modality: PSMA PET/CT | tracer: 18F-PSMA | view: axial | PET matrix: 200×200
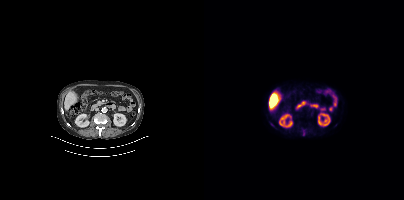
No PSMA-avid tumor lesions on this slice.